Any black rectangle over the head is a privacy mask, not anatomy. Left: CT. Right: PSMA PET, same axial level, [18F]PSMA-1007 tracer. Acquired on Siemens Biograph mCT Flow 20. Slice position z = -390 mm. PET matrix 200×200, 4.1 mm in-plane voxel size.
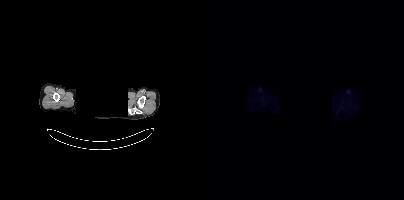
This slice has no annotated PSMA-avid lesion.